Technique: Two-panel axial: CT | PSMA PET, [18F]PSMA-1007 tracer. acquired on Siemens Biograph mCT Flow 20. PET matrix 200×200, 4.1 mm in-plane voxel size.
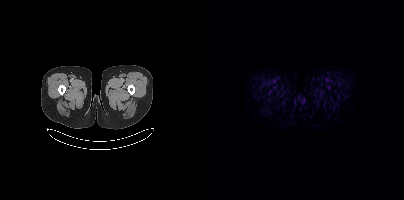
Findings: Negative for PSMA-avid disease on this slice.